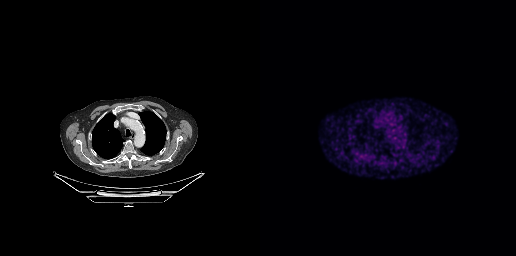
- Left: CT. Right: PSMA PET, same axial level, 68Ga tracer
Findings: This slice has no annotated PSMA-avid lesion.